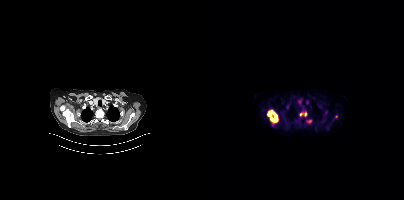
Coordinates are pixels of the whole 404×200 image, on the PET (right) panel. (showing 4 of 5 foci) PSMA-avid tumor lesion bounding boxes (x0,y0,x1,y1): [267,110,278,122]; [299,111,307,116]; [307,119,312,123]. Small PSMA-avid focus (2 to 4 PET voxels across) near (center x, center y): (336, 116).